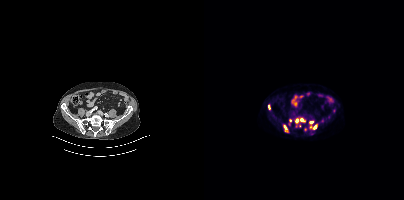
Coordinates are pixels of the whole 404×200 image, on the PET (right) panel. (showing 7 of 10 foci) PSMA-avid tumor lesion bounding boxes (x0, y0)-(x1, y1): (310, 124)-(317, 129) | (300, 118)-(305, 122) | (268, 105)-(270, 110) | (309, 121)-(313, 124) | (284, 125)-(287, 131). Small PSMA-avid foci (2 to 4 PET voxels across) near (center x, center y): (296, 120) | (290, 120).